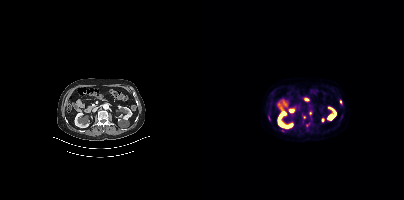
{"image_size":[404,200],"boxes_on":"pet_panel","coord_format":"x0,y0,x1,y1","partial":true,"lesion_bboxes":[[268,115,270,120]],"small_foci_centers":[[340,101],[310,113],[306,126]],"modality":"PSMA PET/CT","view":"axial","tracer":"[18F]PSMA-1007"}